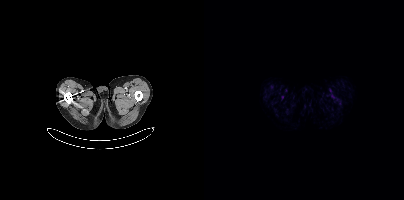
This slice has no annotated PSMA-avid lesion.
modality: PSMA PET/CT | tracer: 18F-PSMA | view: axial